modality: PSMA PET/CT | tracer: 18F-PSMA | view: axial
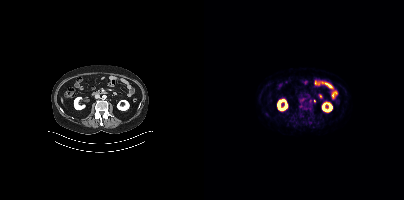
Coordinates are pixels of the whole 404×200 image, on the PET (right) panel. Small PSMA-avid focus (2 to 4 PET voxels across) near (center x, center y): (314, 101).